Two-panel axial: CT | PSMA PET, 18F-PSMA tracer. PET matrix 200×200, 4.1 mm in-plane voxel size.
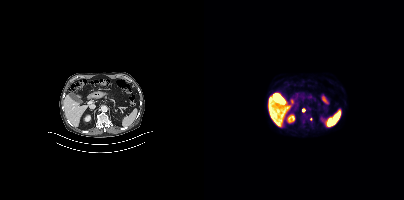
Coordinates are pixels of the whole 404×200 image, on the PET (right) panel. (showing 1 of 2 foci) Small PSMA-avid focus (2 to 4 PET voxels across) near (center x, center y): (303, 110).